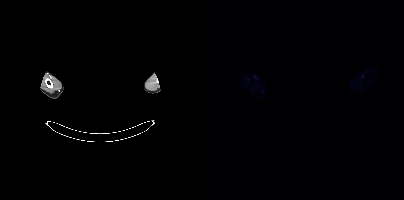
No PSMA-avid tumor lesions on this slice. Two-panel axial: CT | PSMA PET, [18F]PSMA-1007 tracer. Acquired on Siemens Biograph mCT Flow 20. The face region was removed for patient privacy by blanking a rectangle over the head.